Technique: Two-panel axial: CT | PSMA PET, 68Ga-PSMA tracer. acquired on Siemens Biograph mCT Flow 20. slice 187 of 409.
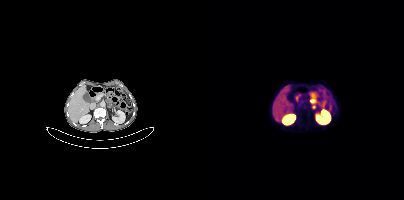
Findings: Coordinates are pixels of the whole 404×200 image, on the PET (right) panel. PSMA-avid tumor lesion bounding box (x1, y1, x2, y2): x1=310 y1=98 x2=314 y2=103.